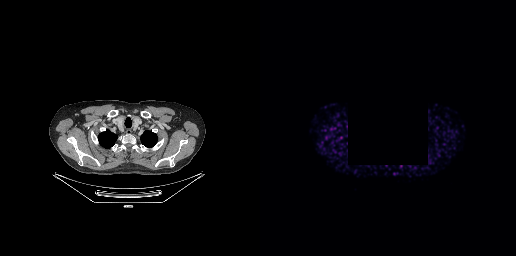
modality: PSMA PET/CT | tracer: 68Ga | view: axial | de-identification: privacy mask (black rectangle)
This slice has no annotated PSMA-avid lesion.